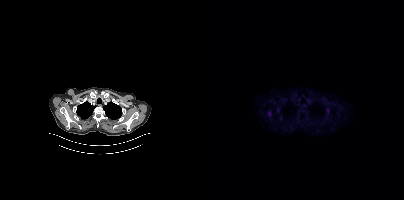
Two-panel axial: CT | PSMA PET, [18F]PSMA-1007 tracer. Acquired on Siemens Biograph mCT Flow 20. Slice 336 of 421. No tumor lesions annotated on this slice.